Two-panel axial: CT | PSMA PET, 18F-PSMA tracer. Acquired on Siemens Biograph mCT Flow 20. Slice 234 of 405. PET matrix 200×200, 4.1 mm in-plane voxel size.
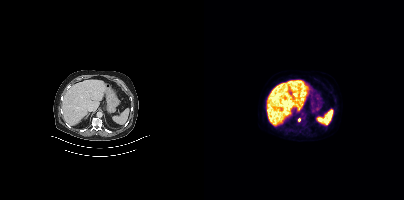
Coordinates are pixels of the whole 404×200 image, on the PET (right) panel. Small PSMA-avid focus (2 to 4 PET voxels across) near (center x, center y): (299, 119).